Two-panel axial: CT | PSMA PET, [18F]PSMA-1007 tracer. PET matrix 200×200, 4.1 mm in-plane voxel size.
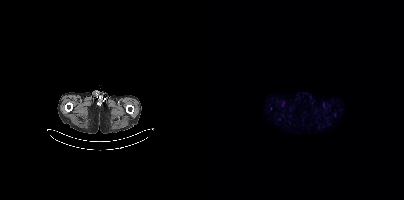
Coordinates are pixels of the whole 404×200 image, on the PET (right) panel. Small PSMA-avid focus (2 to 4 PET voxels across) near (center x, center y): (270, 108).